- Paired axial CT (left) and PSMA PET (right), 18F-PSMA tracer
- acquired on Siemens Biograph mCT Flow 20
- slice position z = -1081 mm
- PET matrix 200×200, 4.1 mm in-plane voxel size
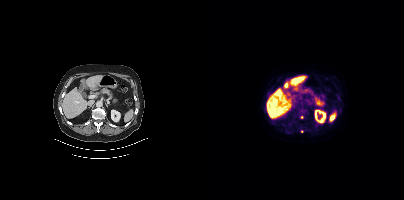
Findings: Coordinates are pixels of the whole 404×200 image, on the PET (right) panel. PSMA-avid tumor lesion bounding boxes (x0, y0)-(x1, y1): (297, 110)-(304, 118); (288, 121)-(292, 125); (337, 96)-(340, 100). Small PSMA-avid focus (2 to 4 PET voxels across) near (center x, center y): (302, 131).